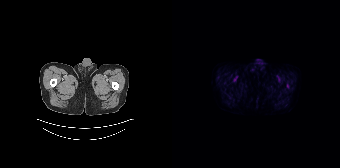
modality: PSMA PET/CT | tracer: 18F-PSMA | view: axial
Negative for PSMA-avid disease on this slice.